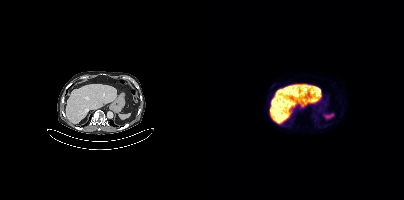
modality: PSMA PET/CT | tracer: 18F-PSMA | view: axial
No tumor lesions annotated on this slice.